modality: PSMA PET/CT | tracer: 68Ga | view: axial
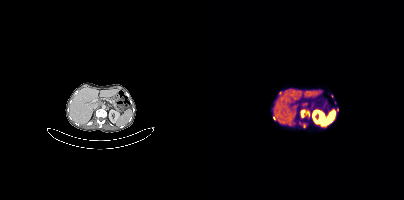
Coordinates are pixels of the whole 404×200 image, on the PET (right) panel. (showing 5 of 7 foci) PSMA-avid tumor lesion bounding box (x0,y0,x1,y1): [300,109,309,117]. Small PSMA-avid foci (2 to 4 PET voxels across) near (center x, center y): (304, 125); (280, 92); (274, 118); (337, 109).